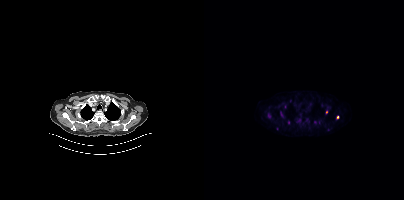
Coordinates are pixels of the whole 404×200 image, on the PET (right) panel. (showing 3 of 4 foci) Small PSMA-avid foci (2 to 4 PET voxels across) near (center x, center y): (326, 112) | (337, 116) | (288, 122).
modality: PSMA PET/CT | tracer: [18F]PSMA-1007 | view: axial | PET matrix: 200×200